Technique: Left: CT. Right: PSMA PET, same axial level, 18F tracer. PET matrix 200×200, 4.1 mm in-plane voxel size.
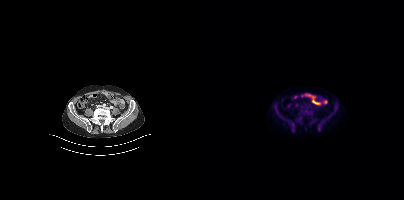
Findings: No PSMA-avid tumor lesions on this slice.